modality: PSMA PET/CT | tracer: 18F | view: axial | PET matrix: 200×200
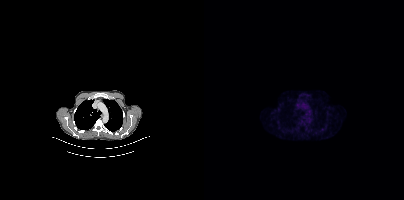
Negative for PSMA-avid disease on this slice.